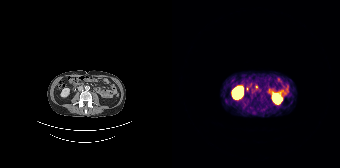
Left: CT. Right: PSMA PET, same axial level, 68Ga tracer. Acquired on Siemens Biograph 64-4R TruePoint. Coordinates are pixels of the whole 340×168 image, on the PET (right) panel. Small PSMA-avid focus (2 to 4 PET voxels across) near (center x, center y): (247, 88).